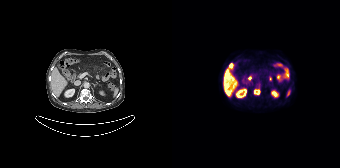
{"modality":"PSMA PET/CT","view":"axial","tracer":"[18F]PSMA-1007","image_size":[340,168],"boxes_on":"pet_panel","coord_format":"x0,y0,x1,y1","lesion_bboxes":[[254,90,259,94]]}